Left: CT. Right: PSMA PET, same axial level, 18F-PSMA tracer. Acquired on GE Discovery 690. Slice 219 of 263.
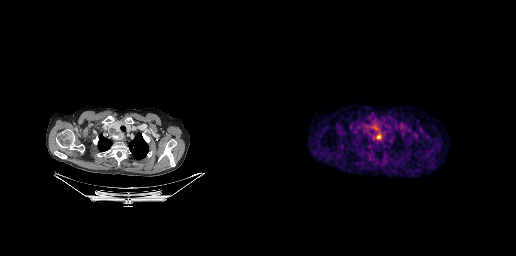
Coordinates are pixels of the whole 516×256 image, on the PET (right) panel. PSMA-avid tumor lesion bounding boxes:
| # | x0 | y0 | x1 | y1 |
|---|---|---|---|---|
| 1 | 372 | 128 | 382 | 140 |